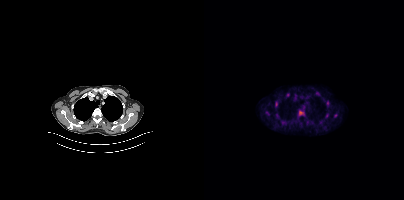
Coordinates are pixels of the whole 404×200 image, on the PET (right) panel. PSMA-avid tumor lesion bounding box (x0,y0,x1,y1): [326,101,329,106]. Small PSMA-avid foci (2 to 4 PET voxels across) near (center x, center y): (335, 115), (326, 115), (267, 113), (276, 115), (283, 122), (320, 122).
modality: PSMA PET/CT | tracer: [18F]PSMA-1007 | view: axial | PET matrix: 200×200